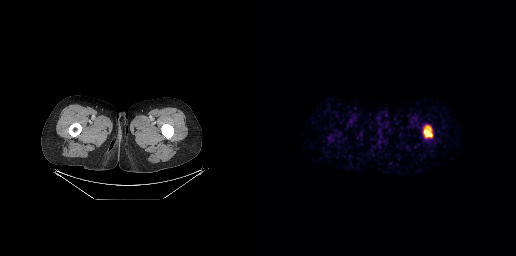
Findings: Coordinates are pixels of the whole 516×256 image, on the PET (right) panel. PSMA-avid tumor lesion bounding box (x1, y1, x2, y2): x1=423 y1=125 x2=432 y2=137.
Technique: Paired axial CT (left) and PSMA PET (right), 68Ga-PSMA tracer. slice position z = -1063 mm. PET matrix 256×256, 2.7 mm in-plane voxel size.